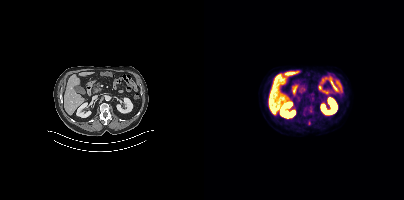
- Two-panel axial: CT | PSMA PET, 18F-PSMA tracer
- acquired on Siemens Biograph mCT Flow 20
- slice position z = -1200 mm
Findings: Only PSMA-avid lesion pieces thinner than 2 PET voxels on this slice (not listed).